modality: PSMA PET/CT | tracer: 18F-PSMA | view: axial | PET matrix: 200×200
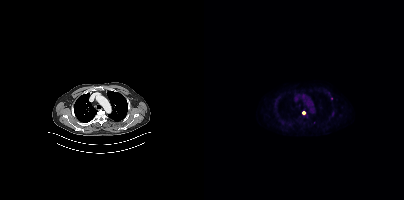
Coordinates are pixels of the whole 404×200 image, on the PET (right) panel. Small PSMA-avid focus (2 to 4 PET voxels across) near (center x, center y): (304, 112).